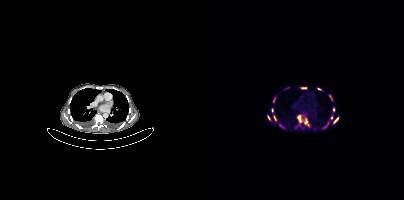
Left: CT. Right: PSMA PET, same axial level, 68Ga-PSMA tracer. Acquired on Siemens Biograph mCT Flow 20. Slice position z = -689 mm. Coordinates are pixels of the whole 404×200 image, on the PET (right) panel. (showing 12 of 14 foci) PSMA-avid tumor lesion bounding boxes (x0, y0)-(x1, y1): (297, 115)-(302, 122) | (304, 118)-(309, 125) | (333, 117)-(338, 123) | (324, 122)-(328, 128) | (329, 95)-(332, 100) | (317, 88)-(321, 90) | (273, 97)-(275, 101) | (274, 116)-(275, 120). Small PSMA-avid foci (2 to 4 PET voxels across) near (center x, center y): (280, 125) | (269, 117) | (333, 109) | (331, 117).